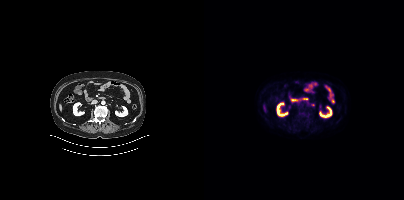
Findings: Coordinates are pixels of the whole 404×200 image, on the PET (right) panel. Small PSMA-avid focus (2 to 4 PET voxels across) near (center x, center y): (313, 104).
Technique: Paired axial CT (left) and PSMA PET (right), [18F]PSMA-1007 tracer. acquired on Siemens Biograph mCT Flow 20. slice position z = -665 mm.